Paired axial CT (left) and PSMA PET (right), 18F tracer. Slice 57 of 413. PET matrix 200×200, 4.1 mm in-plane voxel size.
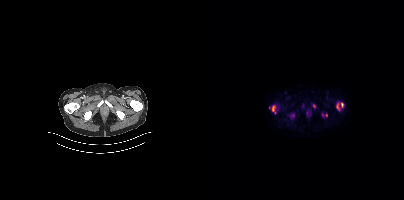
Coordinates are pixels of the whole 404×200 image, on the PET (right) panel. PSMA-avid tumor lesion bounding boxes (x0, y0)-(x1, y1): (269, 106)-(276, 113) | (290, 113)-(294, 119) | (336, 103)-(339, 110) | (341, 103)-(343, 107). Small PSMA-avid foci (2 to 4 PET voxels across) near (center x, center y): (314, 105) | (326, 115) | (322, 114).